Paired axial CT (left) and PSMA PET (right), [18F]PSMA-1007 tracer. Slice position z = -616 mm. PET matrix 256×256, 2.7 mm in-plane voxel size.
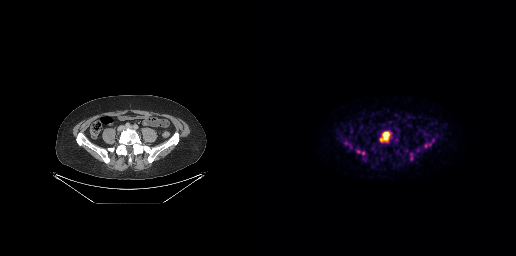
Coordinates are pixels of the whole 516×256 image, on the PET (right) panel. PSMA-avid tumor lesion bounding boxes (partial; 1 more focus not listed):
| # | x0 | y0 | x1 | y1 |
|---|---|---|---|---|
| 1 | 379 | 131 | 391 | 142 |
| 2 | 424 | 139 | 434 | 148 |
| 3 | 356 | 149 | 365 | 155 |